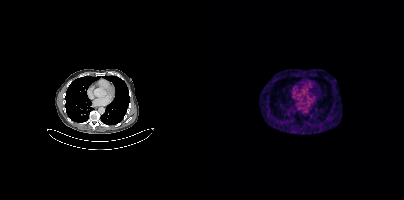
- Two-panel axial: CT | PSMA PET, [68Ga]Ga-PSMA-11 tracer
Findings: No tumor lesions annotated on this slice.